modality: PSMA PET/CT | tracer: [68Ga]Ga-PSMA-11 | view: axial
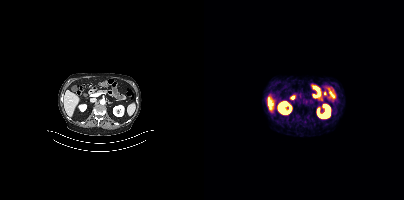
No tumor lesions annotated on this slice.